Paired axial CT (left) and PSMA PET (right), 18F-PSMA tracer. Slice position z = -1055 mm. PET matrix 200×200, 4.1 mm in-plane voxel size.
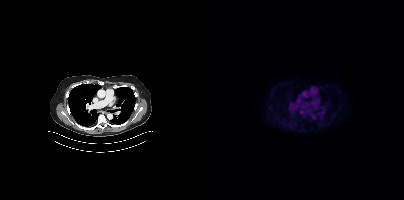
No PSMA-avid tumor lesions on this slice.